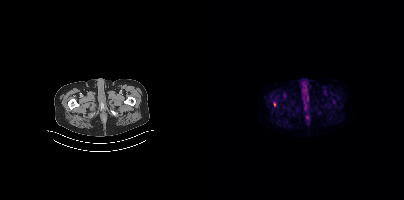
Coordinates are pixels of the whole 404×200 image, on the PET (right) panel. (showing 1 of 2 foci) PSMA-avid tumor lesion bounding box (x1, y1, x2, y2): x1=274 y1=102 x2=275 y2=106.